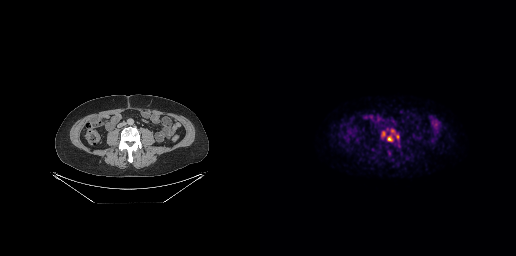
modality: PSMA PET/CT | tracer: [18F]PSMA-1007 | view: axial | PET matrix: 256×256
Coordinates are pixels of the whole 516×256 image, on the PET (right) panel. PSMA-avid tumor lesion bounding boxes (x1, y1, x2, y2): x1=387 y1=135 x2=393 y2=141 | x1=382 y1=131 x2=385 y2=136 | x1=391 y1=129 x2=394 y2=133 | x1=396 y1=135 x2=399 y2=139.